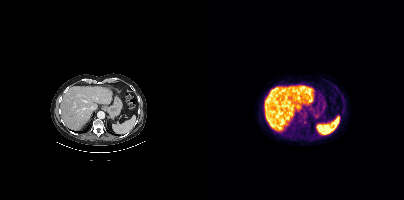
Only PSMA-avid lesion pieces thinner than 2 PET voxels on this slice (not listed). Left: CT. Right: PSMA PET, same axial level, [18F]PSMA-1007 tracer. Acquired on Siemens Biograph mCT Flow 20.